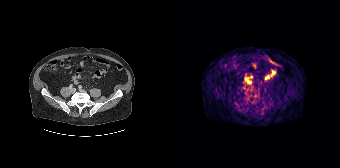
Findings: No PSMA-avid tumor lesions on this slice.
- Two-panel axial: CT | PSMA PET, 68Ga tracer
- slice 78 of 195
- PET matrix 168×168, 4.1 mm in-plane voxel size